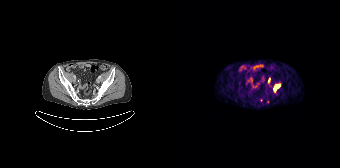
Coordinates are pixels of the whole 340×168 image, on the PET (right) panel. PSMA-avid tumor lesion bounding box (x1, y1, x2, y2): x1=274 y1=85 x2=280 y2=91. Small PSMA-avid focus (2 to 4 PET voxels across) near (center x, center y): (268, 81).